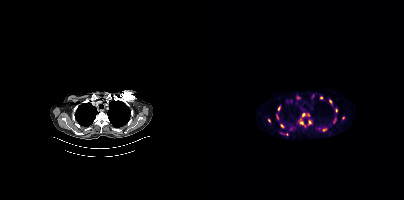
Coordinates are pixels of the whole 404×200 image, on the PET (right) panel. PSMA-avid tumor lesion bounding boxes (partial; 1 more focus not listed):
| # | x0 | y0 | x1 | y1 |
|---|---|---|---|---|
| 1 | 298 | 119 | 305 | 126 |
| 2 | 296 | 95 | 300 | 99 |
| 3 | 280 | 124 | 284 | 128 |
| 4 | 278 | 105 | 280 | 110 |
| 5 | 276 | 114 | 278 | 119 |
| 6 | 308 | 120 | 311 | 124 |
| 7 | 311 | 94 | 313 | 98 |
Small PSMA-avid foci (2 to 4 PET voxels across) near (center x, center y): (303, 114); (269, 120); (324, 129); (330, 101); (336, 110); (308, 115); (343, 117); (282, 133).
Two-panel axial: CT | PSMA PET, [18F]PSMA-1007 tracer. Slice position z = -320 mm. PET matrix 200×200, 4.1 mm in-plane voxel size.